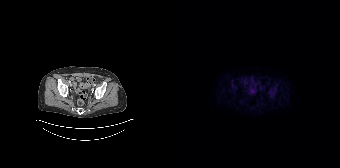
This slice has no annotated PSMA-avid lesion. Paired axial CT (left) and PSMA PET (right), [18F]PSMA-1007 tracer.